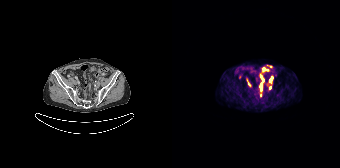
Findings: Coordinates are pixels of the whole 340×168 image, on the PET (right) panel. (showing 7 of 10 foci) PSMA-avid tumor lesion bounding boxes (x0,y0,x1,y1): [260,84,262,90]; [269,77,272,82]; [261,76,263,80]. Small PSMA-avid foci (2 to 4 PET voxels across) near (center x, center y): (264, 69); (249, 83); (239, 77); (267, 69).
Technique: Left: CT. Right: PSMA PET, same axial level, [68Ga]Ga-PSMA-11 tracer. slice position z = -1478 mm.